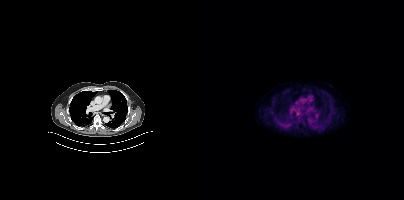
No PSMA-avid tumor lesions on this slice. Left: CT. Right: PSMA PET, same axial level, 18F tracer. PET matrix 200×200, 4.1 mm in-plane voxel size.